Left: CT. Right: PSMA PET, same axial level, [18F]PSMA-1007 tracer. Slice 201 of 446. PET matrix 200×200, 4.1 mm in-plane voxel size.
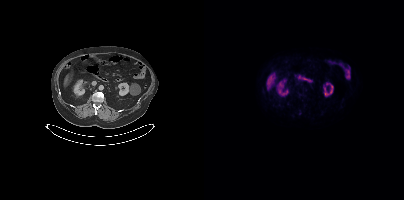
No tumor lesions annotated on this slice.